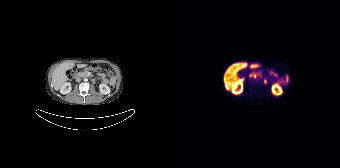
modality: PSMA PET/CT | tracer: [18F]PSMA-1007 | view: axial | PET matrix: 168×168
This slice has no annotated PSMA-avid lesion.